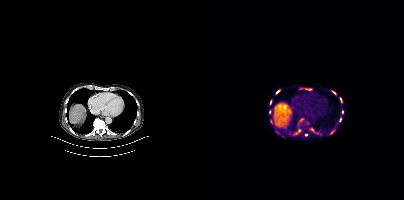
Coordinates are pixels of the whole 404×200 image, on the PET (right) panel. PSMA-avid tumor lesion bounding boxes (x0, y0)-(x1, y1): (294, 129)-(300, 134) | (331, 90)-(336, 95) | (339, 97)-(342, 103) | (275, 89)-(280, 94) | (339, 117)-(341, 122) | (305, 88)-(311, 90) | (310, 128)-(314, 131) | (330, 130)-(334, 134) | (342, 110)-(343, 114) | (270, 100)-(271, 104). Small PSMA-avid foci (2 to 4 PET voxels across) near (center x, center y): (269, 111) | (306, 135) | (271, 122) | (276, 131).